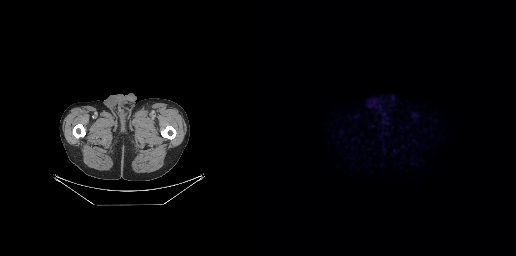
{"modality":"PSMA PET/CT","view":"axial","tracer":"[18F]PSMA-1007","image_size":[516,256],"boxes_on":"pet_panel","coord_format":"x0,y0,x1,y1","psma_avid_lesions":false}